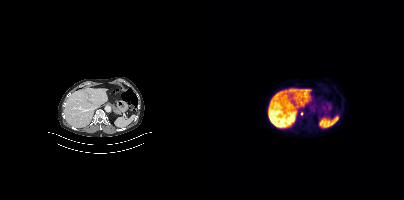
Coordinates are pixels of the whole 404×200 image, on the PET (right) panel. Small PSMA-avid focus (2 to 4 PET voxels across) near (center x, center y): (302, 113).
modality: PSMA PET/CT | tracer: [18F]PSMA-1007 | view: axial